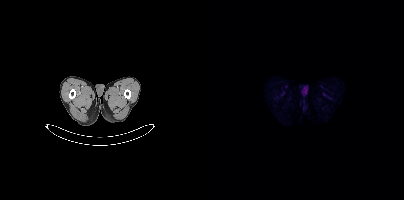
{"modality":"PSMA PET/CT","view":"axial","tracer":"18F","image_size":[404,200],"boxes_on":"pet_panel","coord_format":"x0,y0,x1,y1","psma_avid_lesions":false}